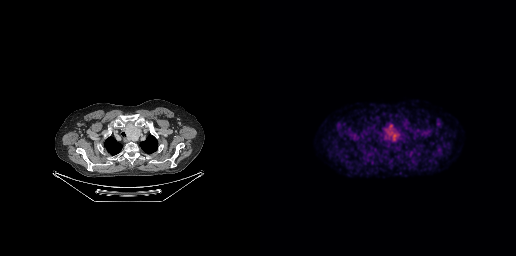
Coordinates are pixels of the whole 516×256 image, on the PET (right) panel. PSMA-avid tumor lesion bounding box (x0,y0,x1,y1): [385,124,399,141].
modality: PSMA PET/CT | tracer: [18F]PSMA-1007 | view: axial